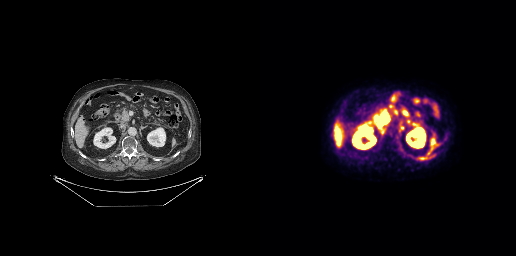
This slice has no annotated PSMA-avid lesion.